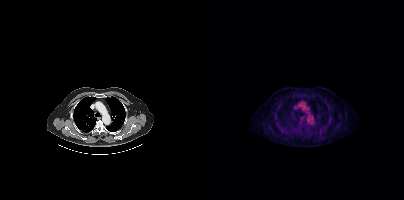
- Left: CT. Right: PSMA PET, same axial level, 18F-PSMA tracer
- slice 324 of 415
Findings: This slice has no annotated PSMA-avid lesion.